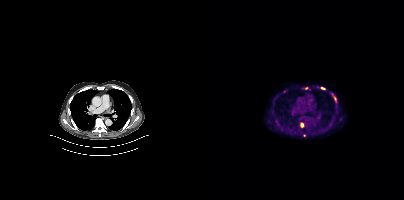
Technique: Paired axial CT (left) and PSMA PET (right), [18F]PSMA-1007 tracer. acquired on Siemens Biograph mCT Flow 20. slice 285 of 405. PET matrix 200×200, 4.1 mm in-plane voxel size.
Findings: Coordinates are pixels of the whole 404×200 image, on the PET (right) panel. PSMA-avid tumor lesion bounding boxes (x1, y1, x2, y2): x1=300 y1=122 x2=303 y2=127; x1=321 y1=87 x2=325 y2=89. Small PSMA-avid foci (2 to 4 PET voxels across) near (center x, center y): (335, 98); (306, 88); (304, 135).